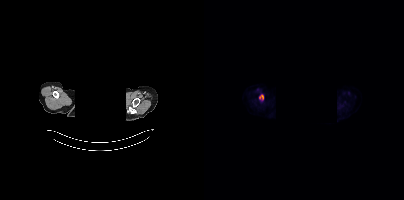
An anonymization step blacked out a rectangle over the head in this scan. Paired axial CT (left) and PSMA PET (right), 18F-PSMA tracer. PET matrix 200×200, 4.1 mm in-plane voxel size.
Coordinates are pixels of the whole 404×200 image, on the PET (right) panel. PSMA-avid tumor lesion bounding boxes:
| # | x0 | y0 | x1 | y1 |
|---|---|---|---|---|
| 1 | 259 | 94 | 263 | 100 |